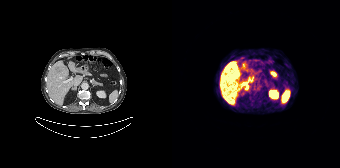
{"modality":"PSMA PET/CT","view":"axial","tracer":"68Ga-PSMA","image_size":[340,168],"boxes_on":"pet_panel","coord_format":"x0,y0,x1,y1","lesion_bboxes":[[225,62,239,76],[244,85,248,90]],"small_foci_centers":[[231,76]]}